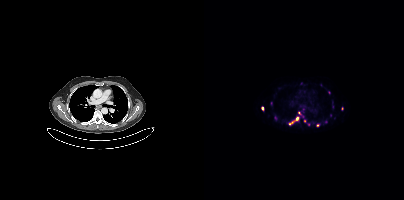
Technique: Left: CT. Right: PSMA PET, same axial level, [68Ga]Ga-PSMA-11 tracer. acquired on Siemens Biograph mCT Flow 20. slice position z = -1039 mm. PET matrix 200×200, 4.1 mm in-plane voxel size.
Findings: Coordinates are pixels of the whole 404×200 image, on the PET (right) panel. (showing 7 of 10 foci) Small PSMA-avid foci (2 to 4 PET voxels across) near (center x, center y): (275, 117); (297, 118); (291, 122); (262, 108); (304, 121); (309, 124); (317, 125).